Two-panel axial: CT | PSMA PET, [18F]PSMA-1007 tracer. Slice position z = -873 mm. PET matrix 256×256, 2.7 mm in-plane voxel size.
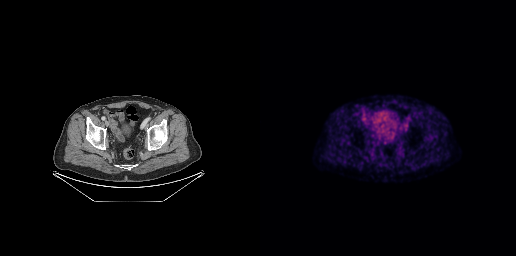
Negative for PSMA-avid disease on this slice.